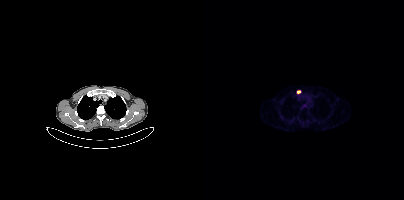
Coordinates are pixels of the whole 404×200 image, on the PET (right) panel. Small PSMA-avid focus (2 to 4 PET voxels across) near (center x, center y): (298, 91).